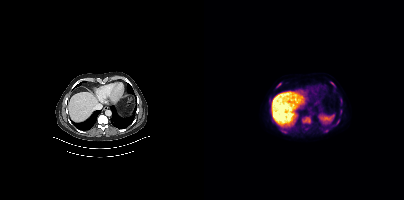
{"modality":"PSMA PET/CT","view":"axial","tracer":"18F-PSMA","image_size":[404,200],"boxes_on":"pet_panel","coord_format":"x0,y0,x1,y1","partial":true,"lesion_bboxes":[[302,117,310,123],[281,129,287,133],[334,119,339,125],[330,82,335,86],[276,83,281,87],[324,129,328,132],[340,109,342,114]]}